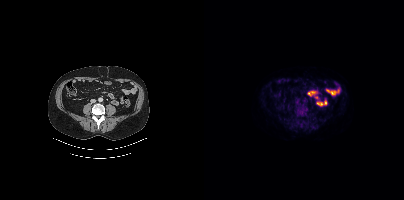
modality: PSMA PET/CT | tracer: 18F | view: axial
Coordinates are pixels of the whole 404×200 image, on the PET (right) panel. PSMA-avid tumor lesion bounding boxes (x0, y0)-(x1, y1): (296, 107)-(307, 115) | (299, 123)-(302, 127). Small PSMA-avid focus (2 to 4 PET voxels across) near (center x, center y): (323, 119).